modality: PSMA PET/CT | tracer: 68Ga-PSMA | view: axial | PET matrix: 256×256
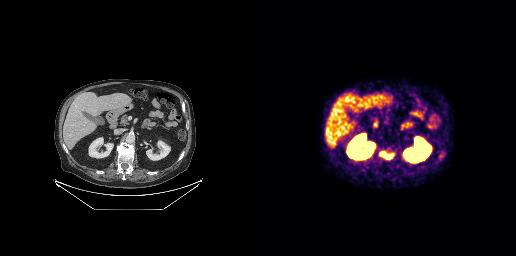
Coordinates are pixels of the whole 516×256 image, on the PET (right) panel. PSMA-avid tumor lesion bounding box (x1, y1, x2, y2): x1=379 y1=151 x2=394 y2=159.